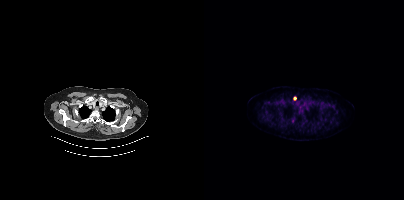
{"modality":"PSMA PET/CT","view":"axial","tracer":"18F-PSMA","image_size":[404,200],"boxes_on":"pet_panel","coord_format":"x0,y0,x1,y1","lesion_bboxes":[],"small_foci_centers":[[295,98]]}